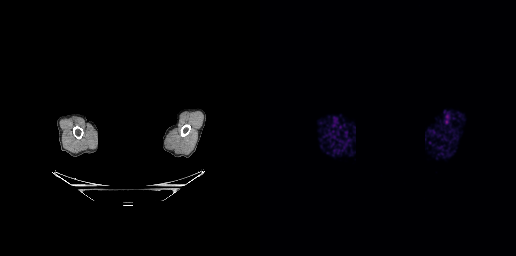
No PSMA-avid tumor lesions on this slice. The face region was removed for patient privacy by blanking a rectangle over the head. Two-panel axial: CT | PSMA PET, [68Ga]Ga-PSMA-11 tracer. Acquired on GE Discovery 690. PET matrix 256×256, 2.7 mm in-plane voxel size.